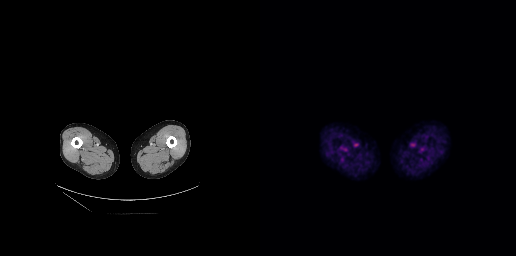
This slice has no annotated PSMA-avid lesion. Paired axial CT (left) and PSMA PET (right), 18F-PSMA tracer. Slice 19 of 263.